- Paired axial CT (left) and PSMA PET (right), [18F]PSMA-1007 tracer
- acquired on Siemens Biograph mCT Flow 20
- slice 265 of 448
- PET matrix 200×200, 4.1 mm in-plane voxel size
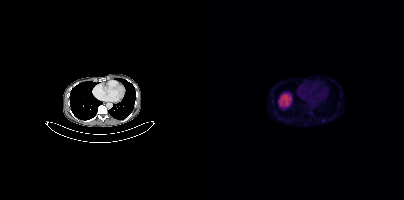
Findings: Coordinates are pixels of the whole 404×200 image, on the PET (right) panel. Small PSMA-avid focus (2 to 4 PET voxels across) near (center x, center y): (322, 120).